- Two-panel axial: CT | PSMA PET, [18F]PSMA-1007 tracer
- acquired on Siemens Biograph mCT Flow 20
- PET matrix 200×200, 4.1 mm in-plane voxel size
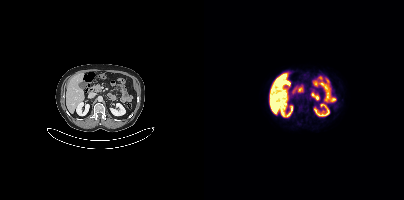
Findings: Coordinates are pixels of the whole 404×200 image, on the PET (right) panel. Small PSMA-avid focus (2 to 4 PET voxels across) near (center x, center y): (309, 99).